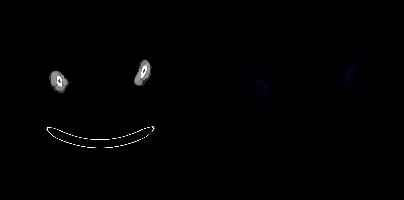
Paired axial CT (left) and PSMA PET (right), 18F-PSMA tracer. Acquired on Siemens Biograph mCT Flow 20. Slice 339 of 354. Face de-identified by blanking a block of the head. No PSMA-avid tumor lesions on this slice.